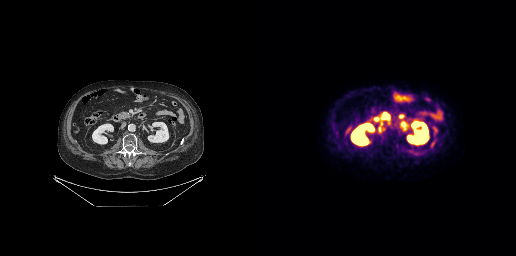
{"modality":"PSMA PET/CT","view":"axial","tracer":"[18F]PSMA-1007","image_size":[516,256],"boxes_on":"pet_panel","coord_format":"x0,y0,x1,y1","psma_avid_lesions":false}